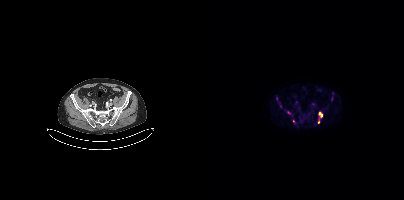
{"modality":"PSMA PET/CT","view":"axial","tracer":"18F","image_size":[404,200],"boxes_on":"pet_panel","coord_format":"x0,y0,x1,y1","partial":true,"lesion_bboxes":[[319,113,322,118]],"small_foci_centers":[[280,105],[318,121]]}